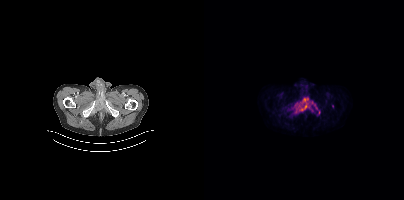
Paired axial CT (left) and PSMA PET (right), 18F-PSMA tracer. Acquired on Siemens Biograph mCT Flow 20. Slice position z = -104 mm. Coordinates are pixels of the whole 404×200 image, on the PET (right) panel. (showing 1 of 3 foci) PSMA-avid tumor lesion bounding box (x0,y0,x1,y1): [294,97,317,113].